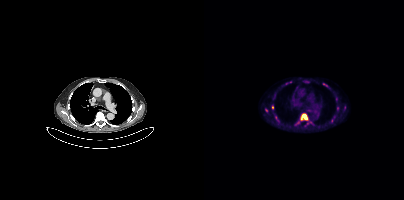
{"image_size":[404,200],"boxes_on":"pet_panel","coord_format":"x0,y0,x1,y1","partial":true,"lesion_bboxes":[[300,113,307,120]],"small_foci_centers":[[272,107],[266,110],[286,83],[323,83],[326,85]],"modality":"PSMA PET/CT","view":"axial","tracer":"[18F]PSMA-1007"}